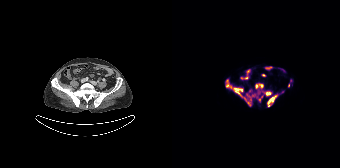
Coordinates are pixels of the whole 340×168 image, on the PET (right) panel. (showing 4 of 5 foci) PSMA-avid tumor lesion bounding boxes (x1, y1, x2, y2): x1=226 y1=79 x2=272 y2=106 / x1=267 y1=94 x2=277 y2=107. Small PSMA-avid foci (2 to 4 PET voxels across) near (center x, center y): (288, 85) / (282, 91). Left: CT. Right: PSMA PET, same axial level, 18F-PSMA tracer. Slice 44 of 165.